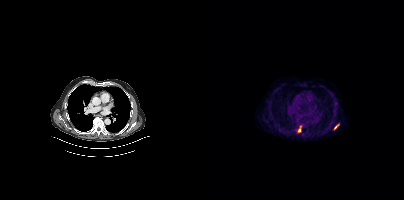
Coordinates are pixels of the whole 404×200 image, on the PET (right) panel. PSMA-avid tumor lesion bounding boxes:
| # | x0 | y0 | x1 | y1 |
|---|---|---|---|---|
| 1 | 298 | 126 | 301 | 132 |
| 2 | 334 | 124 | 338 | 129 |
Left: CT. Right: PSMA PET, same axial level, 18F tracer. Acquired on Siemens Biograph mCT Flow 20. Slice 269 of 427.